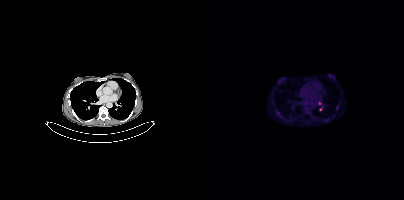
Left: CT. Right: PSMA PET, same axial level, [18F]PSMA-1007 tracer. Acquired on Siemens Biograph mCT Flow 20. Slice position z = -62 mm. PET matrix 200×200, 4.1 mm in-plane voxel size.
Coordinates are pixels of the whole 404×200 image, on the PET (right) panel. PSMA-avid tumor lesion bounding boxes:
| # | x0 | y0 | x1 | y1 |
|---|---|---|---|---|
| 1 | 276 | 111 | 280 | 115 |
Small PSMA-avid foci (2 to 4 PET voxels across) near (center x, center y): (337, 107); (319, 103); (326, 120).